Technique: Two-panel axial: CT | PSMA PET, 18F-PSMA tracer. acquired on GE Discovery 690. slice 89 of 263. PET matrix 256×256, 2.7 mm in-plane voxel size.
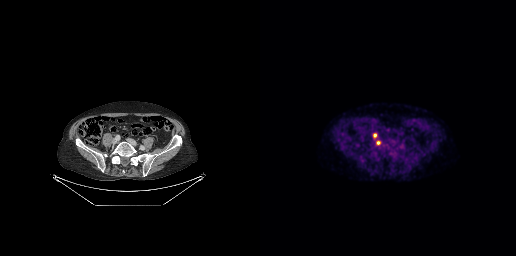
Findings: Coordinates are pixels of the whole 516×256 image, on the PET (right) panel. (showing 1 of 2 foci) Small PSMA-avid focus (2 to 4 PET voxels across) near (center x, center y): (375, 135).